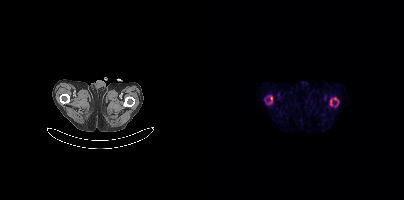
Coordinates are pixels of the whole 404×200 image, on the PET (right) panel. (showing 1 of 3 foci) PSMA-avid tumor lesion bounding box (x0, y0)-(x1, y1): (271, 96)-(272, 102).